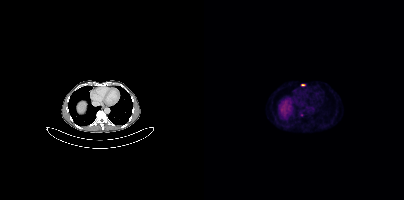
Coordinates are pixels of the whole 404×200 image, on the PET (right) panel. Small PSMA-avid foci (2 to 4 PET voxels across) near (center x, center y): (301, 114); (302, 84).